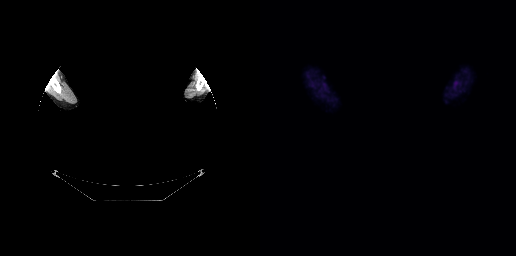
{"modality":"PSMA PET/CT","view":"axial","tracer":"[18F]PSMA-1007","image_size":[516,256],"boxes_on":"pet_panel","coord_format":"x0,y0,x1,y1","psma_avid_lesions":false,"deidentification":"head region blanked (face removed)"}